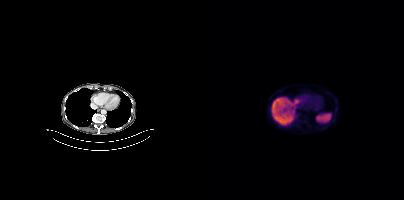
{"image_size":[404,200],"boxes_on":"pet_panel","coord_format":"x0,y0,x1,y1","psma_avid_lesions":false,"modality":"PSMA PET/CT","view":"axial","tracer":"[18F]PSMA-1007"}